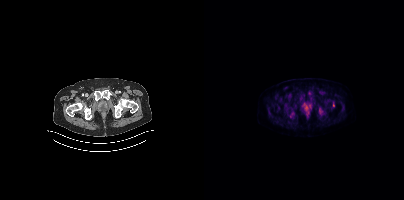
Coordinates are pixels of the whole 404×200 image, on the PET (right) panel. PSMA-avid tumor lesion bounding box (x0,y0,x1,y1): [333,102,334,106]. Left: CT. Right: PSMA PET, same axial level, [18F]PSMA-1007 tracer. PET matrix 200×200, 4.1 mm in-plane voxel size.